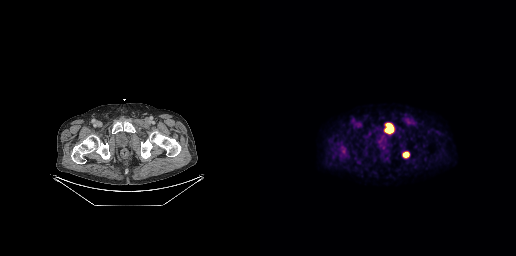
Technique: Two-panel axial: CT | PSMA PET, 18F-PSMA tracer. slice 57 of 263. PET matrix 256×256, 2.7 mm in-plane voxel size.
Findings: Coordinates are pixels of the whole 516×256 image, on the PET (right) panel. (showing 2 of 3 foci) PSMA-avid tumor lesion bounding boxes (x1, y1, x2, y2): x1=384 y1=123 x2=394 y2=133; x1=402 y1=152 x2=409 y2=157.